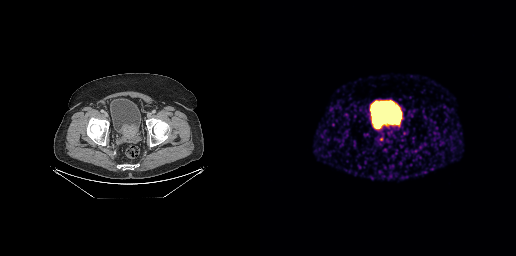
{"modality":"PSMA PET/CT","view":"axial","tracer":"68Ga","image_size":[516,256],"boxes_on":"pet_panel","coord_format":"x0,y0,x1,y1","lesion_bboxes":[[380,137,383,141]],"small_foci_centers":[[388,133]]}